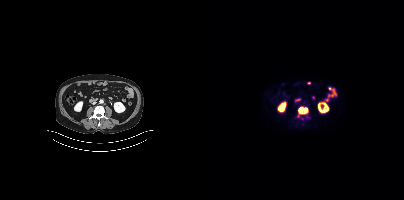
Coordinates are pixels of the whole 404×200 image, on the PET (right) panel. PSMA-avid tumor lesion bounding box (x0, y0)-(x1, y1): (297, 106)-(308, 117).